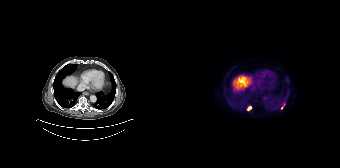
Paired axial CT (left) and PSMA PET (right), [18F]PSMA-1007 tracer. Acquired on Siemens Biograph 64-4R TruePoint. Coordinates are pixels of the whole 340×168 image, on the PET (right) panel. PSMA-avid tumor lesion bounding box (x0,y0,x1,y1): [247,106,251,110]. Small PSMA-avid focus (2 to 4 PET voxels across) near (center x, center y): (281, 107).